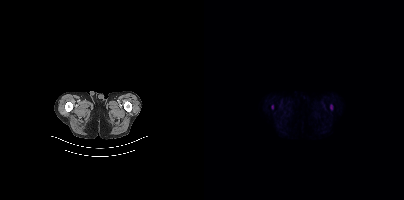
Technique: Left: CT. Right: PSMA PET, same axial level, [18F]PSMA-1007 tracer.
Findings: Only PSMA-avid lesion pieces thinner than 2 PET voxels on this slice (not listed).